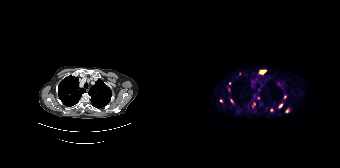
- Two-panel axial: CT | PSMA PET, 68Ga-PSMA tracer
- slice position z = -1062 mm
- PET matrix 168×168, 4.1 mm in-plane voxel size
Findings: Coordinates are pixels of the whole 340×168 image, on the PET (right) panel. (showing 10 of 12 foci) PSMA-avid tumor lesion bounding boxes (x0, y0)-(x1, y1): (260, 70)-(265, 74) | (284, 95)-(286, 99) | (230, 99)-(233, 103). Small PSMA-avid foci (2 to 4 PET voxels across) near (center x, center y): (253, 104) | (280, 105) | (287, 110) | (271, 110) | (229, 83) | (258, 98) | (220, 100).